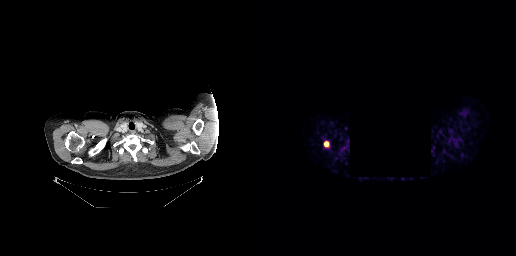
{"modality":"PSMA PET/CT","view":"axial","tracer":"68Ga","image_size":[516,256],"boxes_on":"pet_panel","coord_format":"x0,y0,x1,y1","deidentification":"region blacked out before release","lesion_bboxes":[[324,141,329,147]]}